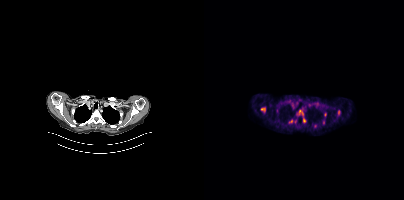
Coordinates are pixels of the whole 404×200 image, on the PET (right) panel. (showing 7 of 8 foci) PSMA-avid tumor lesion bounding boxes (x0,y0,x1,y1): [261,107,265,112] [338,110,340,114]. Small PSMA-avid foci (2 to 4 PET voxels across) near (center x, center y): (325, 114) (300, 111) (317, 104) (304, 120) (323, 122).